Two-panel axial: CT | PSMA PET, 18F tracer. Acquired on GE Discovery 690.
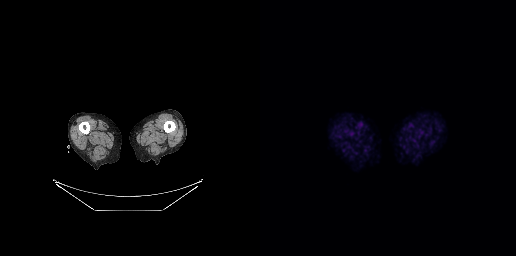
No PSMA-avid tumor lesions on this slice.